Technique: Paired axial CT (left) and PSMA PET (right), [18F]PSMA-1007 tracer. acquired on Siemens Biograph mCT Flow 20. slice 307 of 425. PET matrix 200×200, 4.1 mm in-plane voxel size.
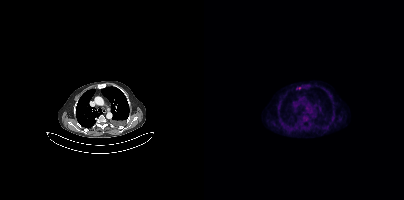
Findings: Coordinates are pixels of the whole 404×200 image, on the PET (right) panel. (showing 1 of 2 foci) Small PSMA-avid focus (2 to 4 PET voxels across) near (center x, center y): (299, 88).